Technique: Two-panel axial: CT | PSMA PET, 18F-PSMA tracer. acquired on Siemens Biograph mCT Flow 20. slice 238 of 397.
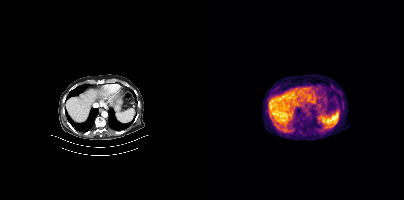
Findings: This slice has no annotated PSMA-avid lesion.